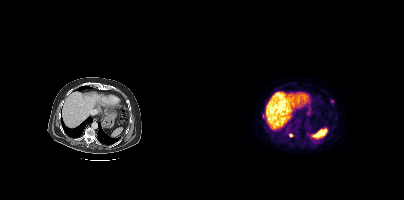
Coordinates are pixels of the whole 404×200 image, on the PET (right) panel. (showing 1 of 3 foci) Small PSMA-avid focus (2 to 4 PET voxels across) near (center x, center y): (332, 101).